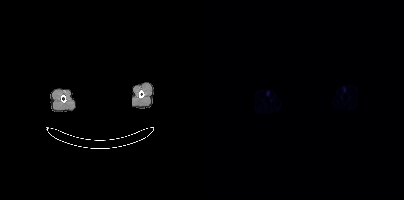
{"modality":"PSMA PET/CT","view":"axial","tracer":"68Ga","image_size":[404,200],"boxes_on":"pet_panel","coord_format":"x0,y0,x1,y1","deidentification":"rectangular block over head set to black","psma_avid_lesions":false}